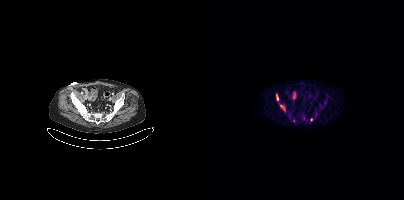
Coordinates are pixels of the whole 404×200 image, on the PET (right) panel. (showing 4 of 5 foci) PSMA-avid tumor lesion bounding box (x1, y1, x2, y2): x1=276 y1=94 x2=278 y2=100. Small PSMA-avid foci (2 to 4 PET voxels across) near (center x, center y): (284, 109) / (281, 105) / (311, 119).